Technique: Left: CT. Right: PSMA PET, same axial level, 18F tracer. PET matrix 200×200, 4.1 mm in-plane voxel size.
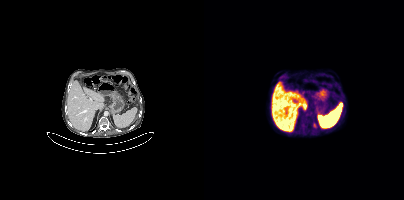
Findings: Coordinates are pixels of the whole 404×200 image, on the PET (right) panel. PSMA-avid tumor lesion bounding box (x0, y0)-(x1, y1): (313, 123)-(317, 128).